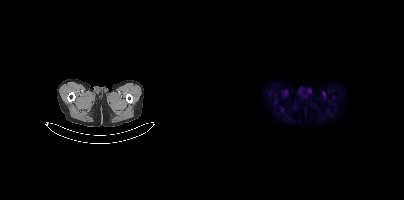
Negative for PSMA-avid disease on this slice.
modality: PSMA PET/CT | tracer: 18F-PSMA | view: axial | PET matrix: 200×200